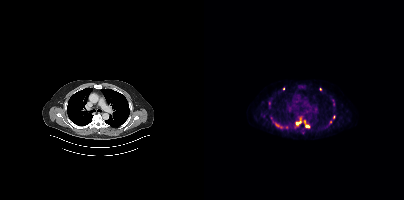
Coordinates are pixels of the whole 404×200 image, on the PET (right) panel. (showing 3 of 4 foci) PSMA-avid tumor lesion bounding boxes (x1, y1, x2, y2): x1=295 y1=117 x2=301 y2=125 / x1=304 y1=120 x2=309 y2=127. Small PSMA-avid focus (2 to 4 PET voxels across) near (center x, center y): (320, 88).